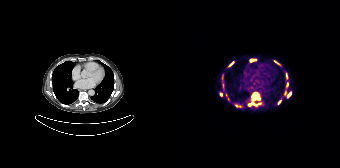
Findings: Coordinates are pixels of the whole 340×168 image, on the PET (right) panel. (showing 12 of 14 foci) PSMA-avid tumor lesion bounding boxes (x1, y1, x2, y2): x1=252 y1=92 x2=260 y2=100 / x1=252 y1=102 x2=261 y2=106 / x1=287 y1=92 x2=291 y2=97 / x1=250 y1=59 x2=254 y2=61 / x1=274 y1=60 x2=279 y2=64 / x1=286 y1=73 x2=287 y2=78. Small PSMA-avid foci (2 to 4 PET voxels across) near (center x, center y): (221, 94) / (279, 102) / (287, 84) / (231, 63) / (249, 104) / (236, 105).
Technique: Paired axial CT (left) and PSMA PET (right), [68Ga]Ga-PSMA-11 tracer. PET matrix 168×168, 4.1 mm in-plane voxel size.